modality: PSMA PET/CT | tracer: [18F]PSMA-1007 | view: axial | PET matrix: 200×200
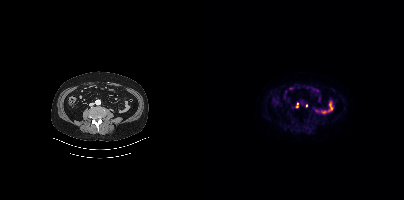
Coordinates are pixels of the whole 404×200 image, on the PET (right) panel. (showing 1 of 2 foci) Small PSMA-avid focus (2 to 4 PET voxels across) near (center x, center y): (297, 105).